Two-panel axial: CT | PSMA PET, [18F]PSMA-1007 tracer. Acquired on Siemens Biograph mCT Flow 20. Slice position z = -678 mm. PET matrix 200×200, 4.1 mm in-plane voxel size.
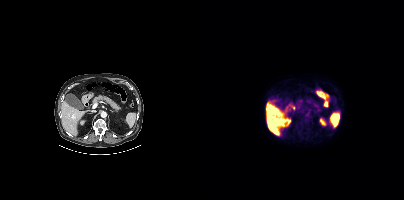
No tumor lesions annotated on this slice.